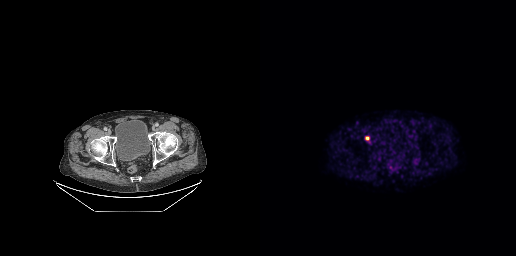
Findings: Coordinates are pixels of the whole 516×256 image, on the PET (right) panel. Small PSMA-avid focus (2 to 4 PET voxels across) near (center x, center y): (367, 138).
Technique: Two-panel axial: CT | PSMA PET, 18F-PSMA tracer. slice position z = -706 mm.